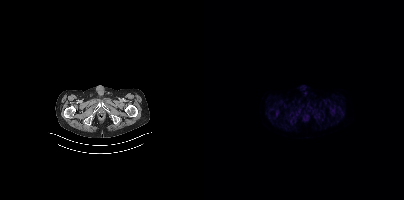
modality: PSMA PET/CT | tracer: 18F | view: axial
No tumor lesions annotated on this slice.